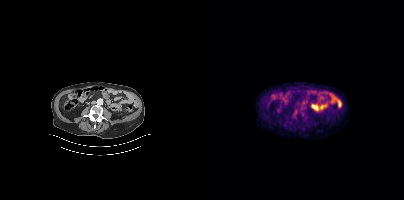
Findings: No tumor lesions annotated on this slice.
- Paired axial CT (left) and PSMA PET (right), 18F-PSMA tracer
- acquired on Siemens Biograph mCT Flow 20
- slice 152 of 377